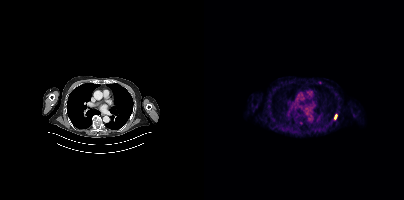
modality: PSMA PET/CT | tracer: 18F | view: axial
Coordinates are pixels of the whole 404×200 image, on the PET (right) panel. PSMA-avid tumor lesion bounding box (x0,y0,x1,y1): [335,114,336,118].